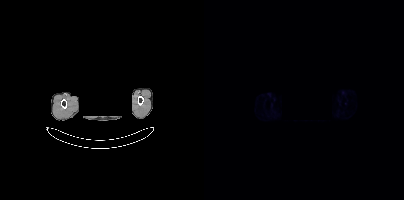
Negative for PSMA-avid disease on this slice.
modality: PSMA PET/CT | tracer: [68Ga]Ga-PSMA-11 | view: axial | deidentification: facial region redacted